Two-panel axial: CT | PSMA PET, 18F tracer. Slice 412 of 427. Head region blanked for anonymization (face removed).
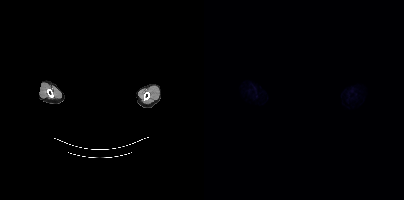
No tumor lesions annotated on this slice.